modality: PSMA PET/CT | tracer: [18F]PSMA-1007 | view: axial | PET matrix: 200×200
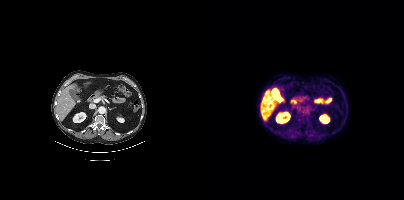
No PSMA-avid tumor lesions on this slice.